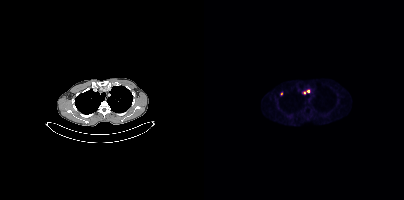
Coordinates are pixels of the whole 404×200 image, on the PET (right) panel. Small PSMA-avid foci (2 to 4 PET voxels across) near (center x, center y): (308, 91) | (281, 93) | (304, 92). Left: CT. Right: PSMA PET, same axial level, 18F tracer. PET matrix 200×200, 4.1 mm in-plane voxel size.